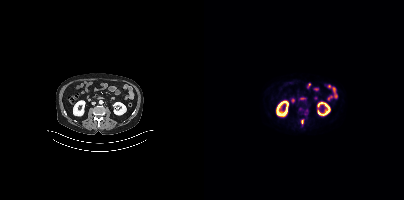
Findings: Coordinates are pixels of the whole 404×200 image, on the PET (right) panel. Small PSMA-avid focus (2 to 4 PET voxels across) near (center x, center y): (302, 121).
Technique: Left: CT. Right: PSMA PET, same axial level, 18F-PSMA tracer. acquired on Siemens Biograph mCT Flow 20.